modality: PSMA PET/CT | tracer: 18F-PSMA | view: axial | PET matrix: 256×256
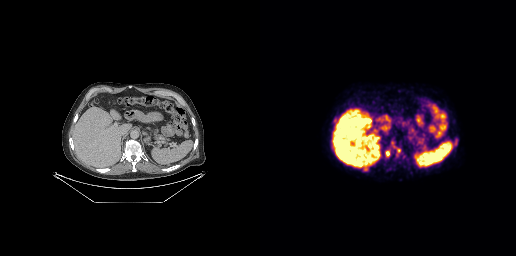
Coordinates are pixels of the whole 516×256 image, on the PET (right) panel. PSMA-avid tumor lesion bounding box (x0,y0,x1,y1): [386,151,389,156]. Small PSMA-avid focus (2 to 4 PET voxels across) near (center x, center y): (399, 150).